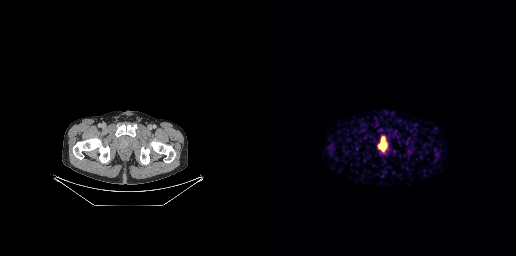
{"modality":"PSMA PET/CT","view":"axial","tracer":"[68Ga]Ga-PSMA-11","image_size":[516,256],"boxes_on":"pet_panel","coord_format":"x0,y0,x1,y1","lesion_bboxes":[[380,138,385,149]]}